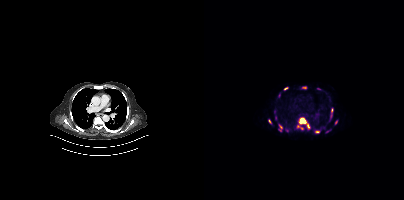
modality: PSMA PET/CT | tracer: 68Ga | view: axial
Coordinates are pixels of the whole 404×200 image, on the PET (right) panel. (showing 10 of 11 foci) PSMA-avid tumor lesion bounding boxes (x1, y1, x2, y2): x1=297 y1=118 x2=309 y2=128 / x1=279 y1=125 x2=282 y2=130 / x1=315 y1=130 x2=319 y2=133. Small PSMA-avid foci (2 to 4 PET voxels across) near (center x, center y): (332, 110) / (270, 121) / (287, 130) / (303, 87) / (336, 122) / (286, 88) / (275, 118).